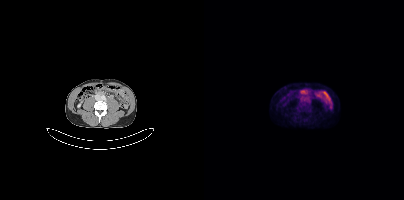
Coordinates are pixels of the whole 404×200 image, on the PET (right) panel. Small PSMA-avid focus (2 to 4 PET voxels across) near (center x, center y): (300, 107).
modality: PSMA PET/CT | tracer: [18F]PSMA-1007 | view: axial